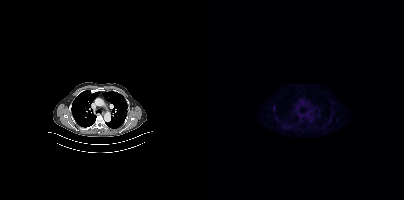
Coordinates are pixels of the whole 404×200 image, on the PET (right) panel. Small PSMA-avid focus (2 to 4 PET voxels across) near (center x, center y): (274, 107). Left: CT. Right: PSMA PET, same axial level, 18F-PSMA tracer. Acquired on Siemens Biograph mCT Flow 20. PET matrix 200×200, 4.1 mm in-plane voxel size.